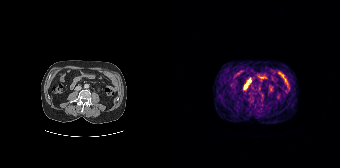
No tumor lesions annotated on this slice. Paired axial CT (left) and PSMA PET (right), 68Ga-PSMA tracer. Slice 80 of 195. PET matrix 168×168, 4.1 mm in-plane voxel size.